Technique: Two-panel axial: CT | PSMA PET, [18F]PSMA-1007 tracer. slice 133 of 399.
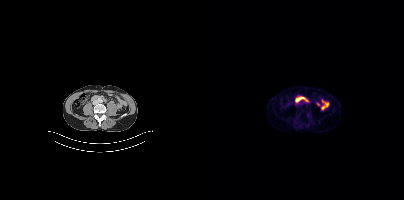
Findings: Negative for PSMA-avid disease on this slice.